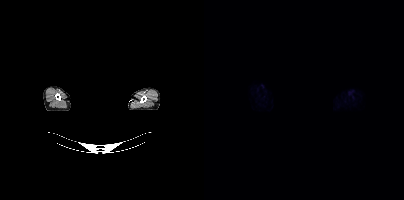
No tumor lesions annotated on this slice. Left: CT. Right: PSMA PET, same axial level, 18F tracer. A rectangle over the head was blacked out to remove identifiable facial features.